modality: PSMA PET/CT | tracer: 18F-PSMA | view: axial
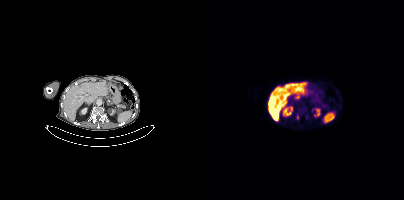
Coordinates are pixels of the whole 404×200 image, on the PET (right) panel. PSMA-avid tumor lesion bounding box (x0, y0)-(x1, y1): (296, 114)-(298, 119).